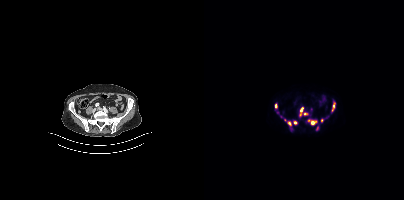
Coordinates are pixels of the whole 404×200 image, on the PET (right) panel. PSMA-avid tumor lesion bounding boxes (partial; 2 more foci not listed):
| # | x0 | y0 | x1 | y1 |
|---|---|---|---|---|
| 1 | 311 | 121 | 316 | 124 |
| 2 | 332 | 103 | 334 | 111 |
| 3 | 288 | 121 | 291 | 125 |
| 4 | 300 | 107 | 303 | 112 |
Small PSMA-avid foci (2 to 4 PET voxels across) near (center x, center y): (276, 105); (295, 122); (305, 113); (321, 120); (281, 116); (284, 119).
Paired axial CT (left) and PSMA PET (right), [18F]PSMA-1007 tracer.